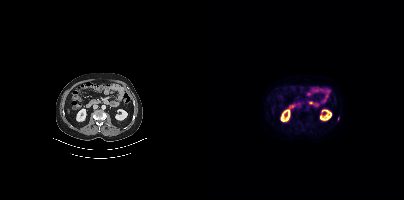
Two-panel axial: CT | PSMA PET, 18F-PSMA tracer. Acquired on Siemens Biograph mCT Flow 20. Coordinates are pixels of the whole 404×200 image, on the PET (right) panel. Small PSMA-avid focus (2 to 4 PET voxels across) near (center x, center y): (338, 118).